- Left: CT. Right: PSMA PET, same axial level, 18F tracer
- acquired on GE Discovery 690
- slice 52 of 263
- PET matrix 256×256, 2.7 mm in-plane voxel size
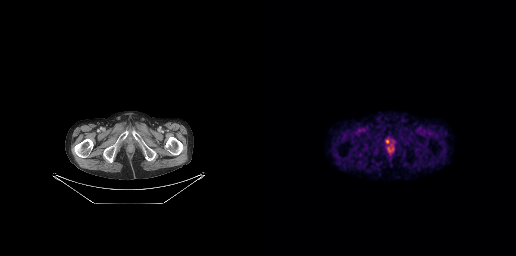
Findings: Coordinates are pixels of the whole 516×256 image, on the PET (right) panel. PSMA-avid tumor lesion bounding box (x1, y1, x2, y2): x1=385 y1=139 x2=390 y2=144.